Left: CT. Right: PSMA PET, same axial level, 18F-PSMA tracer. PET matrix 200×200, 4.1 mm in-plane voxel size.
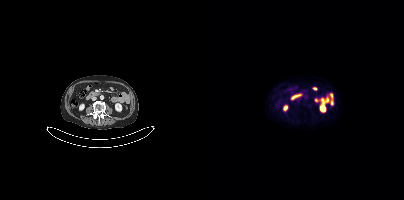
No tumor lesions annotated on this slice.